Technique: Left: CT. Right: PSMA PET, same axial level, 68Ga tracer.
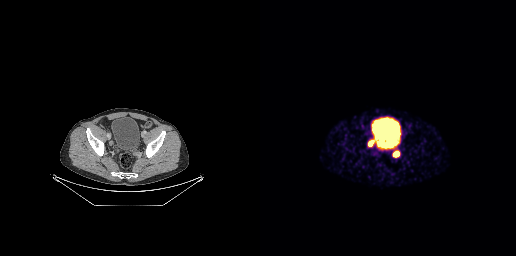
Findings: Coordinates are pixels of the whole 516×256 image, on the PET (right) panel. PSMA-avid tumor lesion bounding boxes (x1, y1, x2, y2): x1=393 y1=150 x2=399 y2=156 | x1=368 y1=142 x2=372 y2=145.